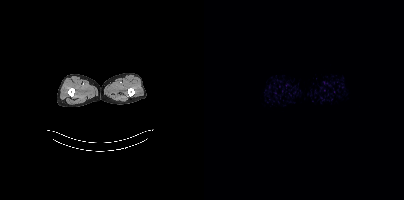
- Left: CT. Right: PSMA PET, same axial level, 18F-PSMA tracer
- PET matrix 200×200, 4.1 mm in-plane voxel size
Findings: This slice has no annotated PSMA-avid lesion.